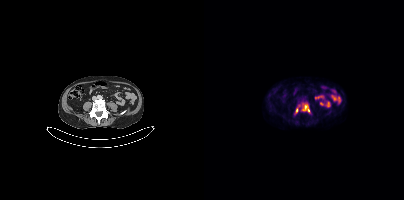
Coordinates are pixels of the whole 404×200 image, on the PET (right) panel. (showing 2 of 3 foci) PSMA-avid tumor lesion bounding boxes (x1, y1, x2, y2): x1=302 y1=103 x2=309 y2=112 / x1=296 y1=108 x2=298 y2=113.